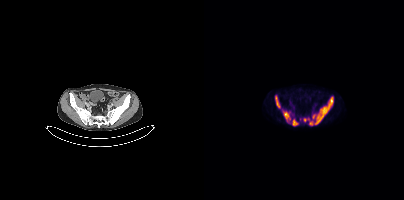
Coordinates are pixels of the whole 404×200 image, on the PET (right) panel. PSMA-avid tumor lesion bounding boxes (x0, y0)-(x1, y1): (303, 96)-(333, 125) | (283, 110)-(290, 121) | (275, 95)-(280, 108) | (292, 119)-(298, 125).